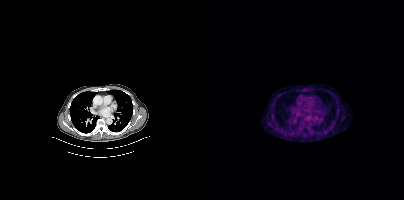
No PSMA-avid tumor lesions on this slice.